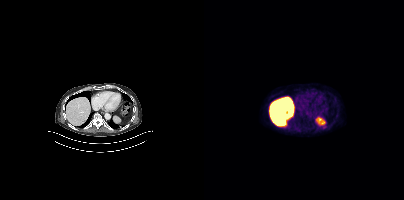
Coordinates are pixels of the whole 404×200 image, on the PET (right) panel. Small PSMA-avid focus (2 to 4 PET voxels across) near (center x, center y): (324, 126). Left: CT. Right: PSMA PET, same axial level, [18F]PSMA-1007 tracer. Slice 249 of 389.